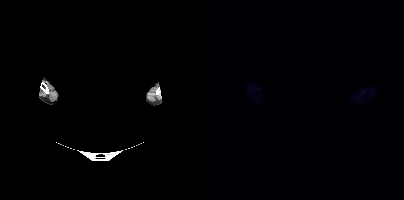
Technique: Left: CT. Right: PSMA PET, same axial level, 18F-PSMA tracer. acquired on Siemens Biograph mCT Flow 20. slice 410 of 435. PET matrix 200×200, 4.1 mm in-plane voxel size.
Note: Privacy masking over the head, with the pixels inside a rectangle set to black.
Findings: Negative for PSMA-avid disease on this slice.